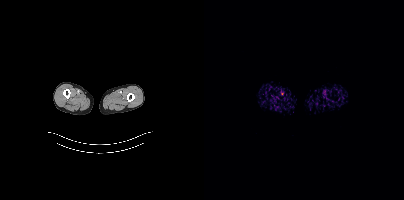
modality: PSMA PET/CT | tracer: 18F | view: axial | PET matrix: 200×200
No tumor lesions annotated on this slice.